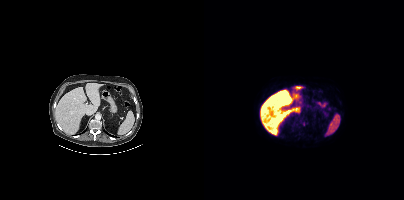
{"image_size":[404,200],"boxes_on":"pet_panel","coord_format":"x0,y0,x1,y1","partial":true,"lesion_bboxes":[],"modality":"PSMA PET/CT","view":"axial","tracer":"18F"}